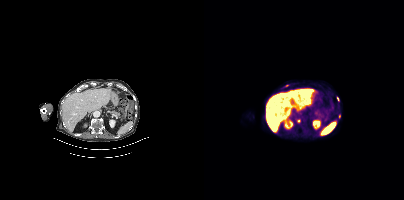
Coordinates are pixels of the whole 404×200 image, on the PET (right) panel. PSMA-avid tumor lesion bounding boxes (x0,y0,x1,y1): [337,97,339,101] [339,114,340,118]. Small PSMA-avid foci (2 to 4 PET voxels across) near (center x, center y): (298, 121) (287, 85). Two-panel axial: CT | PSMA PET, [18F]PSMA-1007 tracer. Acquired on Siemens Biograph mCT Flow 20. Slice position z = 42 mm.